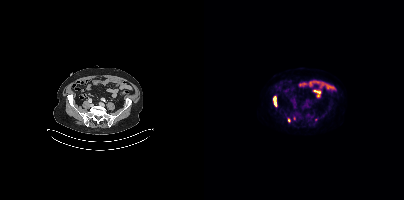
Two-panel axial: CT | PSMA PET, 18F-PSMA tracer.
Coordinates are pixels of the whole 404×200 image, on the PET (right) panel. PSMA-avid tumor lesion bounding boxes (partial; 2 more foci not listed):
| # | x0 | y0 | x1 | y1 |
|---|---|---|---|---|
| 1 | 273 | 96 | 277 | 106 |
| 2 | 288 | 118 | 290 | 122 |